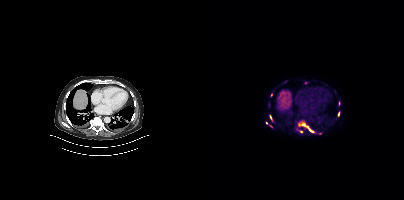
Findings: Coordinates are pixels of the whole 404×200 image, on the PET (right) panel. (showing 7 of 10 foci) PSMA-avid tumor lesion bounding boxes (x0,y0,x1,y1): [298,120,315,133] [297,129,302,132] [270,115,272,120] [338,111,339,116]. Small PSMA-avid foci (2 to 4 PET voxels across) near (center x, center y): (271, 94) (266, 122) (271, 126).
Technique: Two-panel axial: CT | PSMA PET, 18F tracer. slice 297 of 444. PET matrix 200×200, 4.1 mm in-plane voxel size.